Technique: Left: CT. Right: PSMA PET, same axial level, [18F]PSMA-1007 tracer.
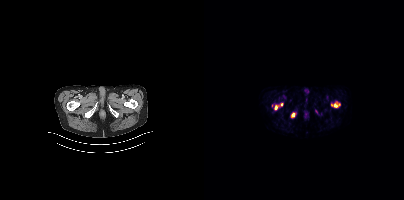
Findings: Coordinates are pixels of the whole 404×200 image, on the PET (right) panel. (showing 5 of 7 foci) PSMA-avid tumor lesion bounding boxes (x0,y0,x1,y1): [334,103,337,107]; [275,105,278,109]. Small PSMA-avid foci (2 to 4 PET voxels across) near (center x, center y): (293, 114); (281, 104); (331, 104).